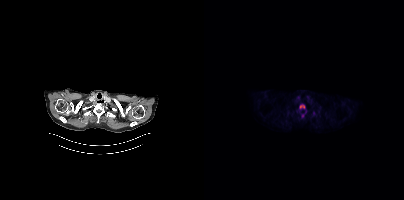
{"image_size":[404,200],"boxes_on":"pet_panel","coord_format":"x0,y0,x1,y1","lesion_bboxes":[[300,104,304,108]],"modality":"PSMA PET/CT","view":"axial","tracer":"[18F]PSMA-1007"}